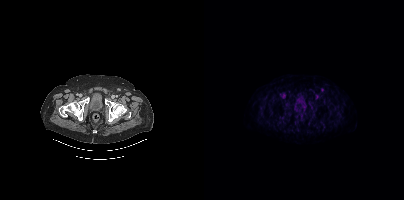
Paired axial CT (left) and PSMA PET (right), 18F-PSMA tracer. Acquired on Siemens Biograph mCT Flow 20. Coordinates are pixels of the whole 404×200 image, on the PET (right) panel. Small PSMA-avid focus (2 to 4 PET voxels across) near (center x, center y): (322, 89).